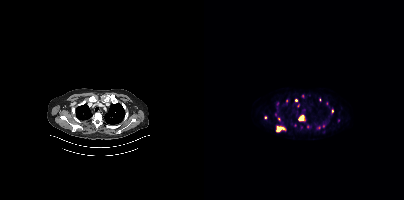
modality: PSMA PET/CT | tracer: [18F]PSMA-1007 | view: axial
Coordinates are pixels of the whole 404×200 image, on the PET (right) panel. (showing 8 of 12 foci) PSMA-avid tumor lesion bounding boxes (x1, y1, x2, y2): x1=276 y1=126 x2=285 y2=131; x1=298 y1=115 x2=305 y2=121; x1=331 y1=108 x2=333 y2=112. Small PSMA-avid foci (2 to 4 PET voxels across) near (center x, center y): (320, 99); (327, 103); (296, 100); (265, 117); (278, 119).